Paired axial CT (left) and PSMA PET (right), [18F]PSMA-1007 tracer. Slice 233 of 391.
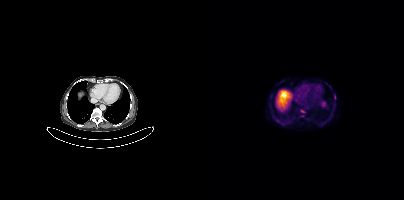
Coordinates are pixels of the whole 404×200 image, on the PET (right) panel. Small PSMA-avid foci (2 to 4 PET voxels across) near (center x, center y): (277, 121) | (302, 111).